Technique: Two-panel axial: CT | PSMA PET, 18F-PSMA tracer.
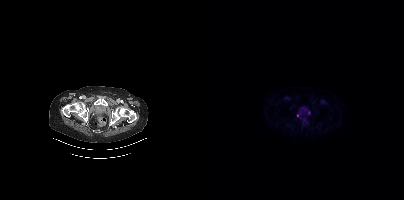
Findings: Coordinates are pixels of the whole 404×200 image, on the PET (right) panel. (showing 1 of 2 foci) Small PSMA-avid focus (2 to 4 PET voxels across) near (center x, center y): (297, 115).